- Two-panel axial: CT | PSMA PET, 18F tracer
- acquired on Siemens Biograph mCT Flow 20
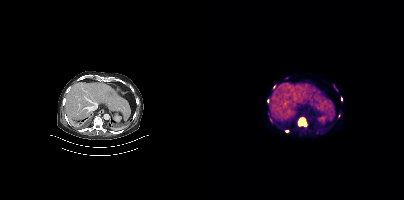
Findings: Coordinates are pixels of the whole 404×200 image, on the PET (right) panel. PSMA-avid tumor lesion bounding boxes (x0, y0)-(x1, y1): (297, 117)-(307, 127) | (285, 130)-(289, 132). Small PSMA-avid foci (2 to 4 PET voxels across) near (center x, center y): (268, 100) | (341, 98) | (286, 77) | (274, 86) | (270, 119).